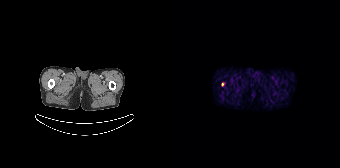
Findings: Only PSMA-avid lesion pieces thinner than 2 PET voxels on this slice (not listed).
Technique: Two-panel axial: CT | PSMA PET, 68Ga tracer. acquired on Siemens Biograph 64-4R TruePoint. slice 30 of 195. PET matrix 168×168, 4.1 mm in-plane voxel size.